Two-panel axial: CT | PSMA PET, 18F-PSMA tracer. PET matrix 200×200, 4.1 mm in-plane voxel size.
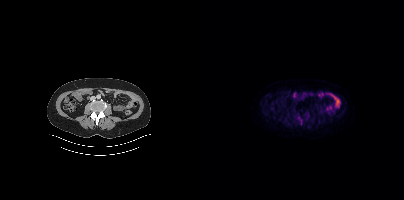
No tumor lesions annotated on this slice.